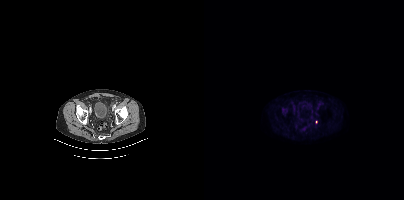
Coordinates are pixels of the whole 404×200 image, on the PET (right) panel. PSMA-avid tumor lesion bounding box (x1, y1, x2, y2): x1=282 y1=110 x2=287 y2=115. Small PSMA-avid focus (2 to 4 PET voxels across) near (center x, center y): (316, 122).